The head region is masked for de-identification.
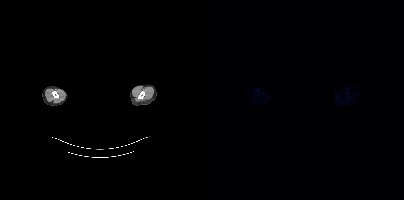
Negative for PSMA-avid disease on this slice.